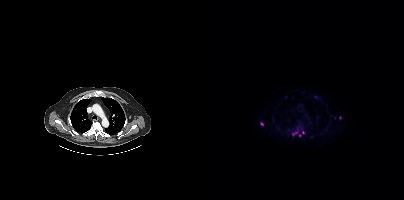
Findings: Coordinates are pixels of the whole 404×200 image, on the PET (right) panel. (showing 4 of 5 foci) PSMA-avid tumor lesion bounding box (x0,y0,x1,y1): [292,132,297,135]. Small PSMA-avid foci (2 to 4 PET voxels across) near (center x, center y): (262, 124) (303, 132) (299, 135).
- Left: CT. Right: PSMA PET, same axial level, 18F tracer